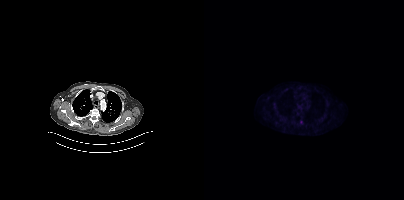
Only PSMA-avid lesion pieces thinner than 2 PET voxels on this slice (not listed).